Technique: Two-panel axial: CT | PSMA PET, [18F]PSMA-1007 tracer.
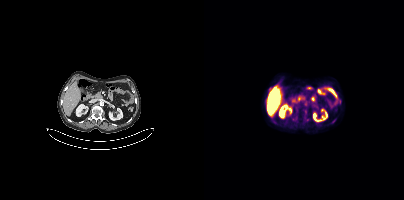
Findings: Only PSMA-avid lesion pieces thinner than 2 PET voxels on this slice (not listed).